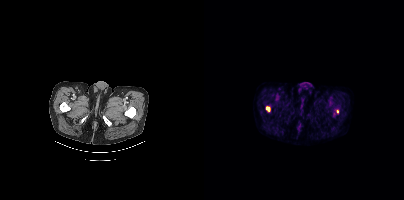
{"modality":"PSMA PET/CT","view":"axial","tracer":"18F","image_size":[404,200],"boxes_on":"pet_panel","coord_format":"x0,y0,x1,y1","lesion_bboxes":[[266,107,269,111]],"small_foci_centers":[[337,111]]}